modality: PSMA PET/CT | tracer: [18F]PSMA-1007 | view: axial | deidentification: privacy mask over head
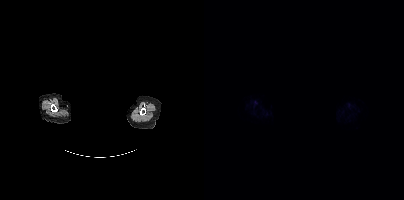
This slice has no annotated PSMA-avid lesion.